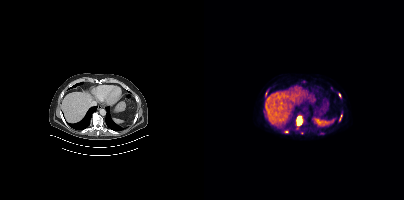
Two-panel axial: CT | PSMA PET, 18F-PSMA tracer. Slice position z = -590 mm. PET matrix 200×200, 4.1 mm in-plane voxel size.
Coordinates are pixels of the whole 404×200 image, on the PET (right) panel. PSMA-avid tumor lesion bounding boxes (partial; 1 more focus not listed):
| # | x0 | y0 | x1 | y1 |
|---|---|---|---|---|
| 1 | 296 | 118 | 302 | 125 |
Small PSMA-avid focus (2 to 4 PET voxels across) near (center x, center y): (339, 95).